modality: PSMA PET/CT | tracer: 68Ga-PSMA | view: axial | PET matrix: 168×168
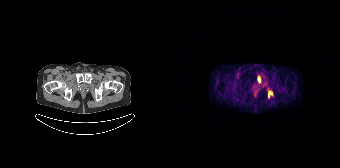
Coordinates are pixels of the whole 340×168 image, on the PET (right) panel. PSMA-avid tumor lesion bounding boxes (x0,y0,x1,y1): [268,90,272,98]; [257,76,260,83].